Technique: Left: CT. Right: PSMA PET, same axial level, 18F tracer. acquired on Siemens Biograph mCT Flow 20. slice 331 of 377. PET matrix 200×200, 4.1 mm in-plane voxel size.
Note: Any black rectangle over the head is a privacy mask, not anatomy.
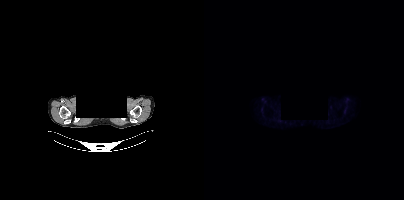
Findings: This slice has no annotated PSMA-avid lesion.